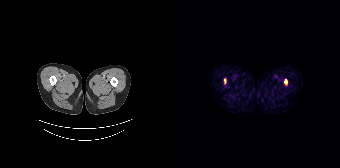
Coordinates are pixels of the whole 340×168 image, on the PET (right) panel. PSMA-avid tumor lesion bounding boxes (x0, y0)-(x1, y1): (284, 79)-(287, 84) / (224, 79)-(226, 83).